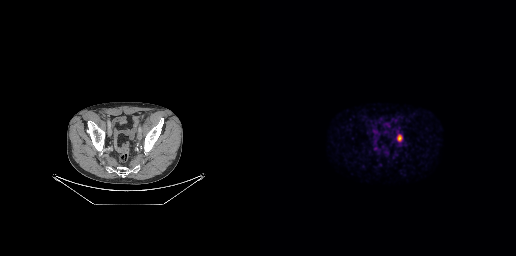
Findings: Coordinates are pixels of the whole 516×256 image, on the PET (right) panel. PSMA-avid tumor lesion bounding box (x0,y0,x1,y1): [397,134,402,141].
Technique: Two-panel axial: CT | PSMA PET, 18F tracer. acquired on GE Discovery 690. slice position z = -611 mm.